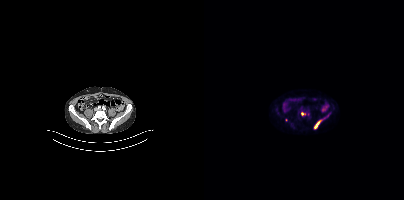
{"image_size":[404,200],"boxes_on":"pet_panel","coord_format":"x0,y0,x1,y1","partial":true,"lesion_bboxes":[[314,118,324,128]],"small_foci_centers":[[302,113],[286,119]],"modality":"PSMA PET/CT","view":"axial","tracer":"18F"}